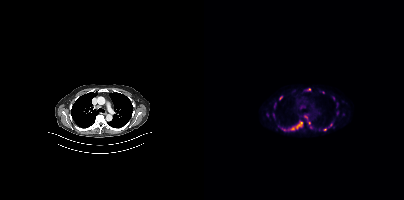
modality: PSMA PET/CT | tracer: 18F | view: axial | PET matrix: 200×200
Coordinates are pixels of the whole 404×200 image, on the PET (right) panel. (showing 12 of 16 foci) PSMA-avid tumor lesion bounding boxes (x0, y0)-(x1, y1): (297, 121)-(302, 128) / (288, 126)-(294, 130) / (336, 111)-(338, 115). Small PSMA-avid foci (2 to 4 PET voxels across) near (center x, center y): (280, 97) / (305, 117) / (283, 129) / (309, 123) / (325, 129) / (309, 89) / (333, 98) / (330, 124) / (310, 127).